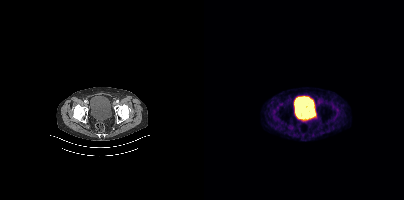
Technique: Paired axial CT (left) and PSMA PET (right), [68Ga]Ga-PSMA-11 tracer.
Findings: No PSMA-avid tumor lesions on this slice.